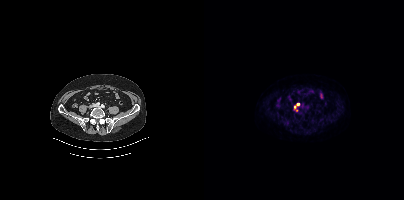
- Two-panel axial: CT | PSMA PET, 18F-PSMA tracer
- acquired on Siemens Biograph mCT Flow 20
- slice 132 of 452
- PET matrix 200×200, 4.1 mm in-plane voxel size
Findings: Coordinates are pixels of the whole 404×200 image, on the PET (right) panel. Small PSMA-avid foci (2 to 4 PET voxels across) near (center x, center y): (298, 103) / (294, 107).